- Left: CT. Right: PSMA PET, same axial level, 18F-PSMA tracer
- slice 305 of 389
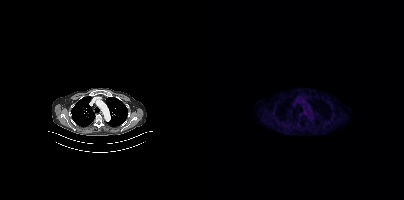
Findings: Only PSMA-avid lesion pieces thinner than 2 PET voxels on this slice (not listed).